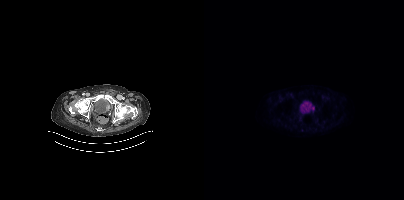
{"modality":"PSMA PET/CT","view":"axial","tracer":"18F","image_size":[404,200],"boxes_on":"pet_panel","coord_format":"x0,y0,x1,y1","lesion_bboxes":[[311,106,314,110]],"small_foci_centers":[[306,130]]}